- Two-panel axial: CT | PSMA PET, 18F tracer
- acquired on Siemens Biograph mCT Flow 20
- slice 442 of 508
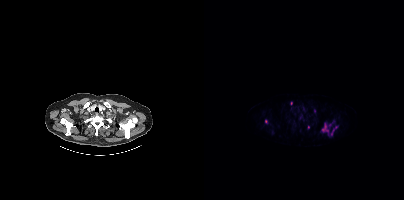
Findings: Coordinates are pixels of the whole 404×200 image, on the PET (right) panel. PSMA-avid tumor lesion bounding boxes (x0,y0,x1,y1): [322,123,328,134]; [331,126,337,135]. Small PSMA-avid foci (2 to 4 PET voxels across) near (center x, center y): (314, 110); (266, 121); (308, 127); (291, 103); (329, 124).